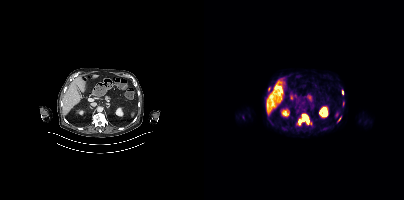
{"modality":"PSMA PET/CT","view":"axial","tracer":"18F","image_size":[404,200],"boxes_on":"pet_panel","coord_format":"x0,y0,x1,y1","lesion_bboxes":[[298,114,312,125],[268,87,270,91],[342,91,344,95],[343,101,344,106],[338,117,341,121]]}